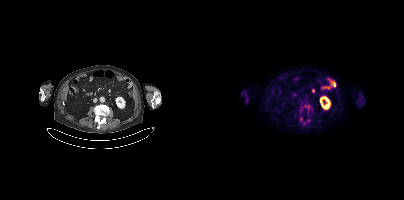
{"modality":"PSMA PET/CT","view":"axial","tracer":"18F-PSMA","image_size":[404,200],"boxes_on":"pet_panel","coord_format":"x0,y0,x1,y1","partial":true,"lesion_bboxes":[[304,105,309,108]],"small_foci_centers":[[301,118],[308,120]]}